modality: PSMA PET/CT | tracer: 18F-PSMA | view: axial
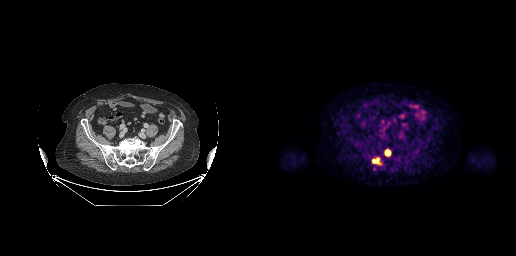
Coordinates are pixels of the whole 516×256 image, on the PET (right) panel. PSMA-avid tumor lesion bounding boxes (x0,y0,x1,y1): [372,157,380,164]; [384,149,391,156].